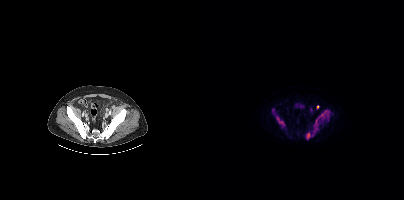
Coordinates are pixels of the whole 404×200 image, on the PET (right) panel. (showing 4 of 5 foci) PSMA-avid tumor lesion bounding boxes (x0, y0)-(x1, y1): (315, 110)-(329, 126) | (306, 133)-(311, 139) | (277, 117)-(283, 124). Small PSMA-avid focus (2 to 4 PET voxels across) near (center x, center y): (317, 107).